- Left: CT. Right: PSMA PET, same axial level, 18F tracer
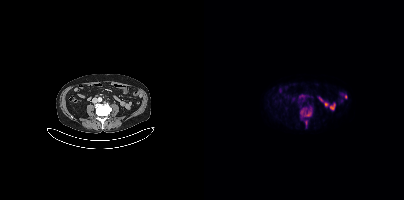
Findings: Coordinates are pixels of the whole 404×200 image, on the PET (right) panel. (showing 2 of 3 foci) PSMA-avid tumor lesion bounding boxes (x1, y1, x2, y2): x1=304 y1=112 x2=311 y2=116 | x1=301 y1=110 x2=303 y2=114.